Left: CT. Right: PSMA PET, same axial level, 18F tracer. Slice position z = -857 mm. PET matrix 200×200, 4.1 mm in-plane voxel size.
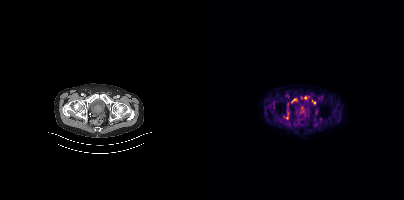
Coordinates are pixels of the whole 404×200 image, on the PET (right) panel. PSMA-avid tumor lesion bounding boxes (partial; 2 more foci not listed):
| # | x0 | y0 | x1 | y1 |
|---|---|---|---|---|
| 1 | 291 | 99 | 296 | 102 |
Small PSMA-avid focus (2 to 4 PET voxels across) near (center x, center y): (314, 102).